- Paired axial CT (left) and PSMA PET (right), 18F-PSMA tracer
- PET matrix 200×200, 4.1 mm in-plane voxel size
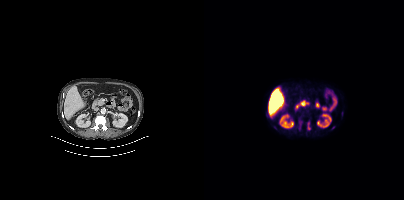
Findings: Coordinates are pixels of the whole 404×200 image, on the PET (right) panel. PSMA-avid tumor lesion bounding boxes (x0, y0)-(x1, y1): (307, 121)-(310, 130) | (299, 121)-(302, 125). Small PSMA-avid focus (2 to 4 PET voxels across) near (center x, center y): (299, 127).